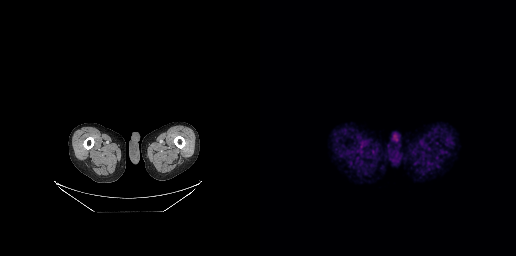
Left: CT. Right: PSMA PET, same axial level, 68Ga-PSMA tracer. This slice has no annotated PSMA-avid lesion.